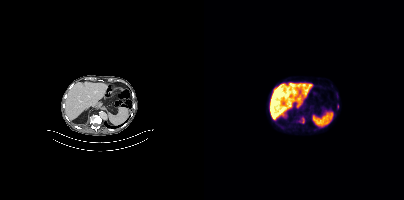
Technique: Left: CT. Right: PSMA PET, same axial level, [18F]PSMA-1007 tracer. acquired on Siemens Biograph mCT Flow 20. slice position z = 260 mm. PET matrix 200×200, 4.1 mm in-plane voxel size.
Findings: Coordinates are pixels of the whole 404×200 image, on the PET (right) panel. PSMA-avid tumor lesion bounding box (x1, y1, x2, y2): x1=302 y1=118 x2=304 y2=123. Small PSMA-avid focus (2 to 4 PET voxels across) near (center x, center y): (337, 106).